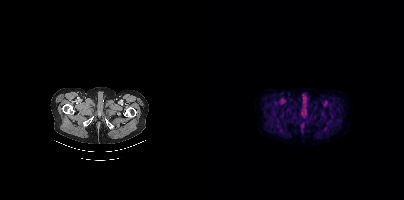
Two-panel axial: CT | PSMA PET, 18F-PSMA tracer. No tumor lesions annotated on this slice.